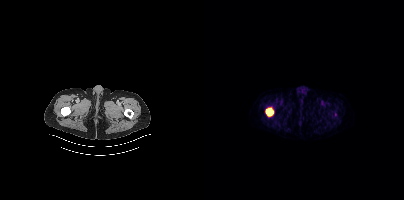
Two-panel axial: CT | PSMA PET, 18F tracer. Acquired on Siemens Biograph mCT Flow 20. Slice position z = -1054 mm.
Coordinates are pixels of the whole 404×200 image, on the PET (right) panel. PSMA-avid tumor lesion bounding boxes:
| # | x0 | y0 | x1 | y1 |
|---|---|---|---|---|
| 1 | 266 | 108 | 273 | 115 |